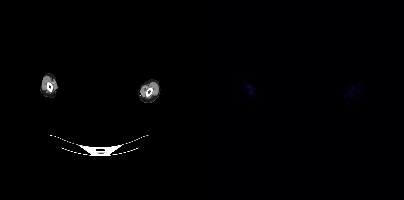
The head region is masked for de-identification. Left: CT. Right: PSMA PET, same axial level, [18F]PSMA-1007 tracer. Slice 409 of 423. No tumor lesions annotated on this slice.